Left: CT. Right: PSMA PET, same axial level, 18F-PSMA tracer.
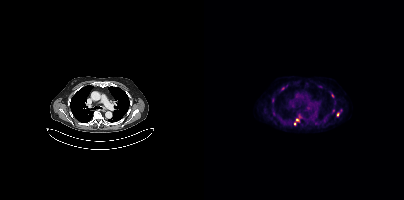
Coordinates are pixels of the whole 404×200 image, on the PET (right) panel. PSMA-avid tumor lesion bounding boxes (partial; 1 more focus not listed):
| # | x0 | y0 | x1 | y1 |
|---|---|---|---|---|
| 1 | 294 | 119 | 299 | 125 |
Small PSMA-avid foci (2 to 4 PET voxels across) near (center x, center y): (338, 114); (282, 88); (332, 95).